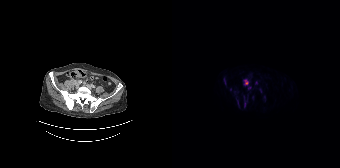
Coordinates are pixels of the whole 340×168 image, on the PET (right) panel. PSMA-avid tumor lesion bounding boxes (partial; 1 more focus not listed):
| # | x0 | y0 | x1 | y1 |
|---|---|---|---|---|
| 1 | 244 | 80 | 251 | 89 |
| 2 | 237 | 100 | 239 | 107 |
| 3 | 244 | 102 | 245 | 106 |
Small PSMA-avid foci (2 to 4 PET voxels across) near (center x, center y): (256, 82); (230, 89).
Left: CT. Right: PSMA PET, same axial level, [18F]PSMA-1007 tracer. PET matrix 168×168, 4.1 mm in-plane voxel size.